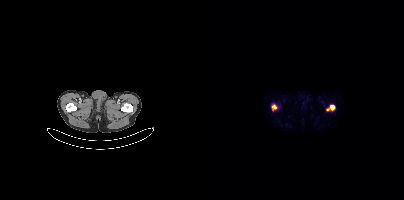
Coordinates are pixels of the whole 404×200 image, on the PET (right) panel. PSMA-avid tumor lesion bounding boxes (x1, y1, x2, y2): x1=327 y1=105 x2=334 y2=110 | x1=272 y1=105 x2=276 y2=109.